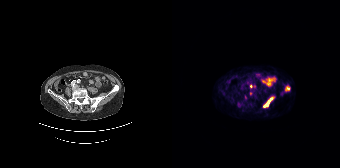
Two-panel axial: CT | PSMA PET, 68Ga-PSMA tracer. PET matrix 168×168, 4.1 mm in-plane voxel size. Coordinates are pixels of the whole 340×168 image, on the PET (right) panel. (showing 3 of 5 foci) PSMA-avid tumor lesion bounding boxes (x0,y0,x1,y1): [263,98,272,107], [285,86,289,90]. Small PSMA-avid focus (2 to 4 PET voxels across) near (center x, center y): (251, 86).